Left: CT. Right: PSMA PET, same axial level, 18F-PSMA tracer. Slice position z = -841 mm.
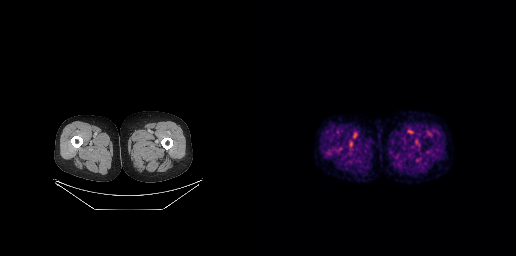
This slice has no annotated PSMA-avid lesion.